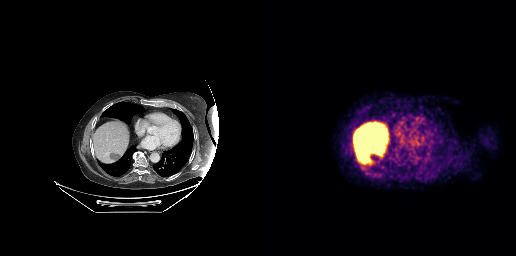
- Two-panel axial: CT | PSMA PET, 18F-PSMA tracer
Findings: No tumor lesions annotated on this slice.